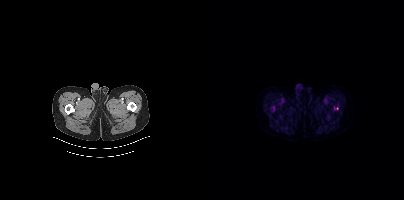
Findings: Only PSMA-avid lesion pieces thinner than 2 PET voxels on this slice (not listed).
Technique: Left: CT. Right: PSMA PET, same axial level, [18F]PSMA-1007 tracer. acquired on Siemens Biograph mCT Flow 20. slice position z = -1603 mm. PET matrix 200×200, 4.1 mm in-plane voxel size.